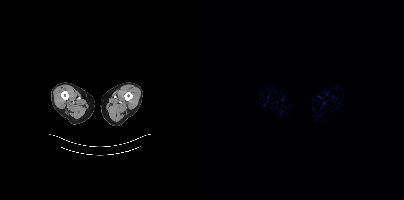
Paired axial CT (left) and PSMA PET (right), [18F]PSMA-1007 tracer. Acquired on Siemens Biograph mCT Flow 20. Slice 4 of 423. PET matrix 200×200, 4.1 mm in-plane voxel size. Negative for PSMA-avid disease on this slice.